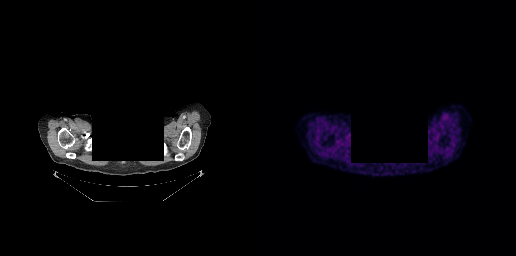
This slice has no annotated PSMA-avid lesion. Two-panel axial: CT | PSMA PET, 18F-PSMA tracer. PET matrix 256×256, 2.7 mm in-plane voxel size. An anonymization step blacked out a rectangle over the head in this scan.